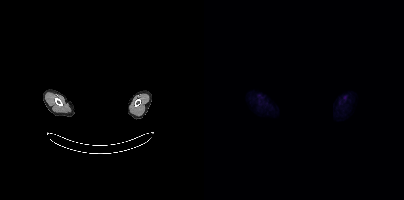
{"modality":"PSMA PET/CT","view":"axial","tracer":"18F","image_size":[404,200],"boxes_on":"pet_panel","coord_format":"x0,y0,x1,y1","deidentification":"head region blanked (face removed)","psma_avid_lesions":false}